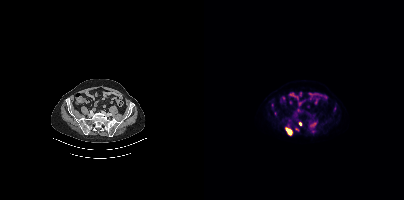
modality: PSMA PET/CT | tracer: 18F-PSMA | view: axial | PET matrix: 200×200
Coordinates are pixels of the whole 404×200 image, on the PET (right) panel. PSMA-avid tumor lesion bounding boxes (x0,y0,x1,y1): [285,128,292,135]; [311,122,315,125]. Small PSMA-avid focus (2 to 4 PET voxels across) near (center x, center y): (300, 124).